Paired axial CT (left) and PSMA PET (right), [18F]PSMA-1007 tracer. Acquired on Siemens Biograph mCT Flow 20. Slice position z = -859 mm. PET matrix 200×200, 4.1 mm in-plane voxel size.
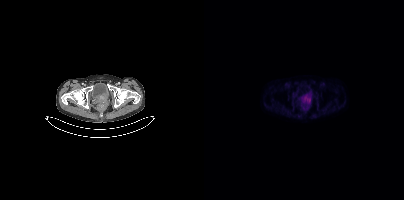
Coordinates are pixels of the whole 404×200 image, on the PET (right) panel. PSMA-avid tumor lesion bounding box (x0, y0)-(x1, y1): (301, 95)-(311, 102).